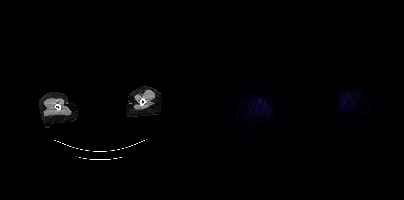
This slice has no annotated PSMA-avid lesion.
De-identified by setting a box covering the face to black before release.